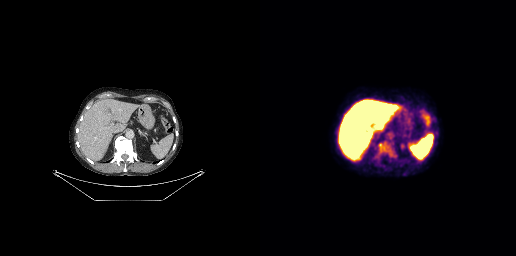
modality: PSMA PET/CT | tracer: 18F-PSMA | view: axial
This slice has no annotated PSMA-avid lesion.